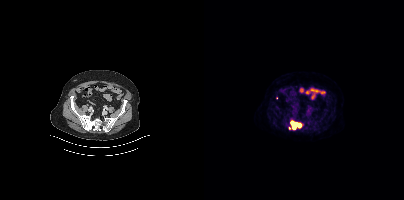
Coordinates are pixels of the whole 404×200 image, on the PET (right) panel. (showing 2 of 3 foci) PSMA-avid tumor lesion bounding box (x0,y0,x1,y1): [290,120,301,129]. Small PSMA-avid focus (2 to 4 PET voxels across) near (center x, center y): (289, 128).